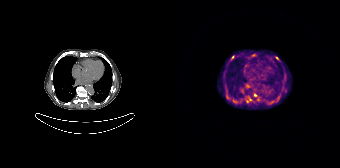
{"modality":"PSMA PET/CT","view":"axial","tracer":"[68Ga]Ga-PSMA-11","image_size":[340,168],"boxes_on":"pet_panel","coord_format":"x0,y0,x1,y1","partial":true,"lesion_bboxes":[],"small_foci_centers":[[258,98],[233,56],[277,58],[255,95],[247,100],[223,76],[253,54]]}